Technique: Paired axial CT (left) and PSMA PET (right), [18F]PSMA-1007 tracer. acquired on GE Discovery 690. slice position z = -691 mm. PET matrix 256×256, 2.7 mm in-plane voxel size.
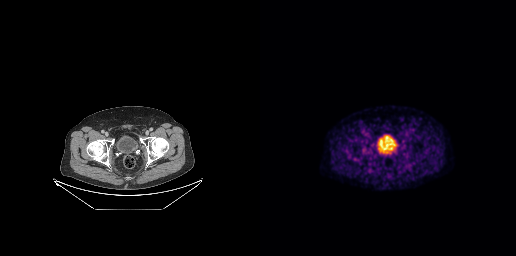
Findings: No PSMA-avid tumor lesions on this slice.